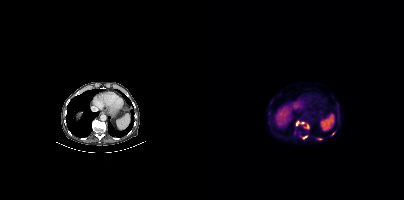
Coordinates are pixels of the whole 404×200 image, on the PET (right) panel. PSMA-avid tumor lesion bounding box (x0, y0)-(x1, y1): (305, 125)-(308, 129). Small PSMA-avid foci (2 to 4 PET voxels across) near (center x, center y): (297, 123); (332, 133); (319, 138); (304, 137); (303, 122); (269, 113).